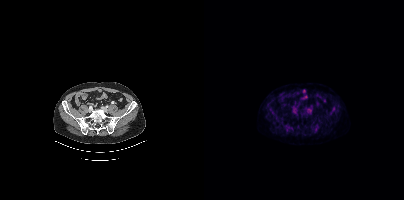
- Paired axial CT (left) and PSMA PET (right), 18F-PSMA tracer
- acquired on Siemens Biograph mCT Flow 20
Findings: No tumor lesions annotated on this slice.